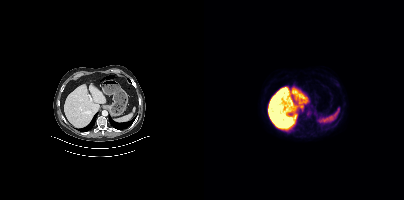
Findings: This slice has no annotated PSMA-avid lesion.
- Two-panel axial: CT | PSMA PET, 18F tracer
- slice 254 of 442